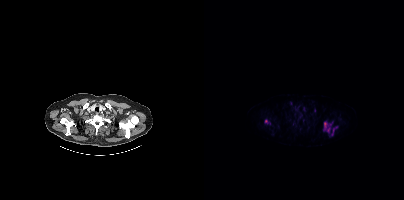
Coordinates are pixels of the whole 404×200 image, on the PET (right) panel. (showing 5 of 7 foci) PSMA-avid tumor lesion bounding boxes (x1, y1, x2, y2): x1=323 y1=122 x2=330 y2=132 / x1=332 y1=128 x2=334 y2=135. Small PSMA-avid foci (2 to 4 PET voxels across) near (center x, center y): (266, 121) / (314, 110) / (330, 124).